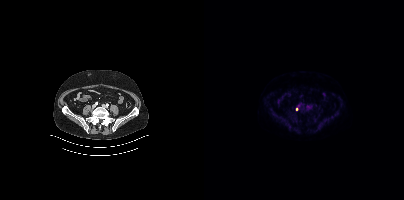
- Left: CT. Right: PSMA PET, same axial level, 18F tracer
- PET matrix 200×200, 4.1 mm in-plane voxel size
Findings: Coordinates are pixels of the whole 404×200 image, on the PET (right) panel. Small PSMA-avid focus (2 to 4 PET voxels across) near (center x, center y): (296, 109).